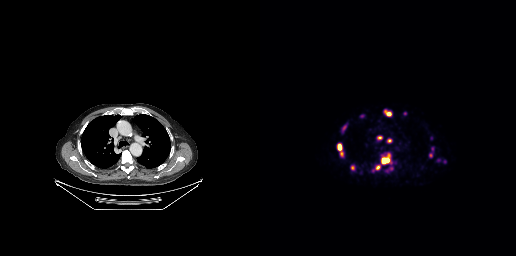
Coordinates are pixels of the whole 516×256 image, on the PET (right) panel. PSMA-avid tumor lesion bounding boxes:
| # | x0 | y0 | x1 | y1 |
|---|---|---|---|---|
| 1 | 382 | 158 | 389 | 162 |
| 2 | 385 | 111 | 391 | 116 |
| 3 | 338 | 144 | 341 | 150 |
| 4 | 377 | 136 | 382 | 139 |
| 5 | 351 | 165 | 354 | 170 |
| 6 | 387 | 139 | 391 | 142 |
Small PSMA-avid foci (2 to 4 PET voxels across) near (center x, center y): (341, 153); (377, 167).
Left: CT. Right: PSMA PET, same axial level, [68Ga]Ga-PSMA-11 tracer.